Left: CT. Right: PSMA PET, same axial level, 18F-PSMA tracer. PET matrix 200×200, 4.1 mm in-plane voxel size.
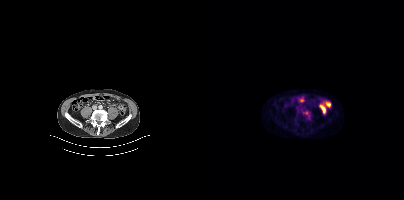
Coordinates are pixels of the whole 404×200 image, on the PET (right) panel. Small PSMA-avid focus (2 to 4 PET voxels across) near (center x, center y): (306, 112).